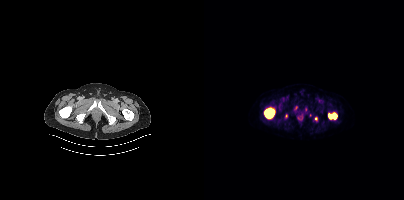
Findings: Coordinates are pixels of the whole 404×200 image, on the PET (right) panel. (showing 3 of 4 foci) PSMA-avid tumor lesion bounding boxes (x0, y0)-(x1, y1): (264, 108)-(274, 118) | (328, 113)-(337, 119). Small PSMA-avid focus (2 to 4 PET voxels across) near (center x, center y): (315, 118).
- Left: CT. Right: PSMA PET, same axial level, 18F tracer
- PET matrix 200×200, 4.1 mm in-plane voxel size